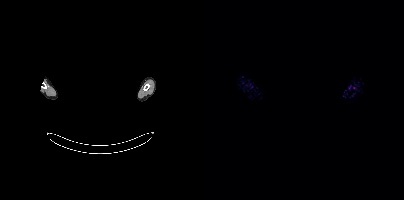
Technique: Left: CT. Right: PSMA PET, same axial level, 18F tracer. slice 425 of 425.
Note: An anonymization step blacked out a rectangle over the head in this scan.
Findings: Negative for PSMA-avid disease on this slice.